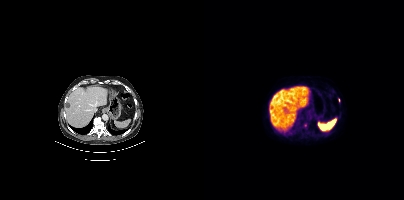
- Two-panel axial: CT | PSMA PET, 18F-PSMA tracer
Findings: Coordinates are pixels of the whole 404×200 image, on the PET (right) panel. (showing 1 of 2 foci) Small PSMA-avid focus (2 to 4 PET voxels across) near (center x, center y): (305, 125).